- Paired axial CT (left) and PSMA PET (right), 18F tracer
- PET matrix 200×200, 4.1 mm in-plane voxel size
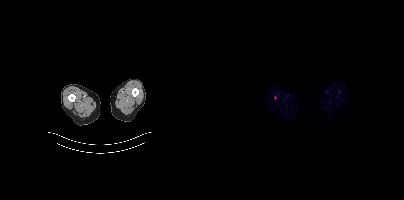
Findings: Only PSMA-avid lesion pieces thinner than 2 PET voxels on this slice (not listed).